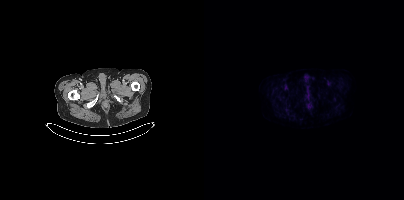
Two-panel axial: CT | PSMA PET, 18F-PSMA tracer. No PSMA-avid tumor lesions on this slice.